- Paired axial CT (left) and PSMA PET (right), 18F-PSMA tracer
- acquired on Siemens Biograph mCT Flow 20
- slice position z = -1366 mm
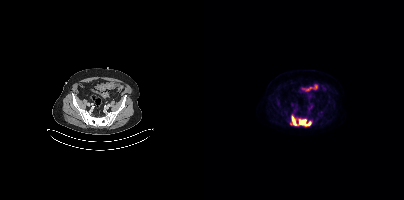
Findings: Coordinates are pixels of the whole 404×200 image, on the PET (right) panel. PSMA-avid tumor lesion bounding box (x0,y0,x1,y1): [290,115,311,126].